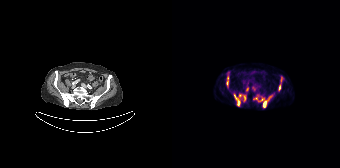
Coordinates are pixels of the whole 340×168 image, on the PET (right) panel. (showing 7 of 8 foci) PSMA-avid tumor lesion bounding boxes (x0, y0)-(x1, y1): (259, 95)-(272, 107) | (234, 94)-(241, 106) | (226, 76)-(228, 86) | (243, 95)-(246, 101) | (278, 85)-(280, 90) | (253, 97)-(257, 99). Small PSMA-avid focus (2 to 4 PET voxels across) near (center x, center y): (247, 89).